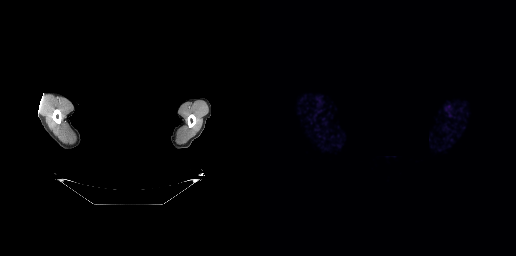
Negative for PSMA-avid disease on this slice.
modality: PSMA PET/CT | tracer: 68Ga-PSMA | view: axial | de-identification: facial region redacted